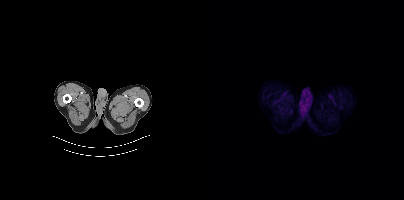
No tumor lesions annotated on this slice.